- Two-panel axial: CT | PSMA PET, 18F-PSMA tracer
- slice 87 of 433
- PET matrix 200×200, 4.1 mm in-plane voxel size
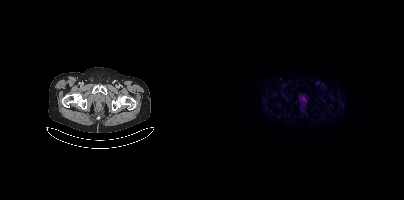
Findings: No tumor lesions annotated on this slice.